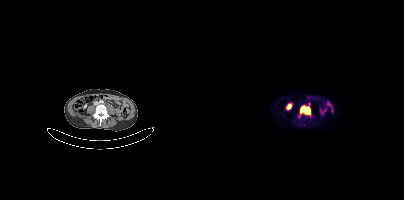
Coordinates are pixels of the whole 404×200 image, on the PET (right) panel. PSMA-avid tumor lesion bounding boxes:
| # | x0 | y0 | x1 | y1 |
|---|---|---|---|---|
| 1 | 300 | 103 | 310 | 114 |
Paired axial CT (left) and PSMA PET (right), 68Ga-PSMA tracer. Acquired on Siemens Biograph mCT Flow 20. PET matrix 200×200, 4.1 mm in-plane voxel size.